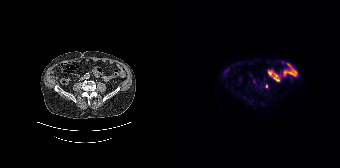
Findings: Coordinates are pixels of the whole 340×168 image, on the PET (right) panel. (showing 1 of 2 foci) Small PSMA-avid focus (2 to 4 PET voxels across) near (center x, center y): (266, 85).
- Left: CT. Right: PSMA PET, same axial level, 18F tracer
- acquired on Siemens Biograph 64-4R TruePoint
- PET matrix 168×168, 4.1 mm in-plane voxel size